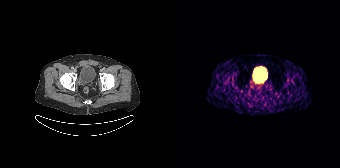
This slice has no annotated PSMA-avid lesion.